- Paired axial CT (left) and PSMA PET (right), [18F]PSMA-1007 tracer
- acquired on Siemens Biograph mCT Flow 20
- PET matrix 200×200, 4.1 mm in-plane voxel size
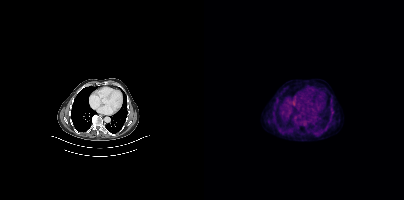
Findings: Coordinates are pixels of the whole 404×200 image, on the PET (right) panel. PSMA-avid tumor lesion bounding box (x0, y0)-(x1, y1): (331, 109)-(333, 113).